Technique: Paired axial CT (left) and PSMA PET (right), 18F-PSMA tracer.
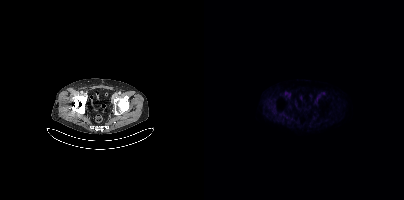
Findings: No PSMA-avid tumor lesions on this slice.